modality: PSMA PET/CT | tracer: [68Ga]Ga-PSMA-11 | view: axial
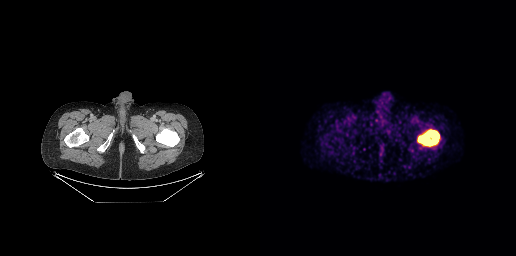
Coordinates are pixels of the whole 516×256 image, on the PET (right) panel. PSMA-avid tumor lesion bounding box (x0, y0)-(x1, y1): (418, 129)-(439, 146).